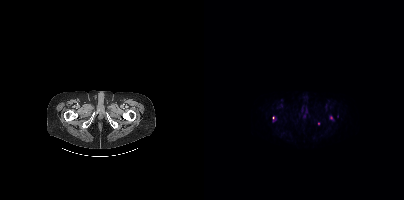
Only PSMA-avid lesion pieces thinner than 2 PET voxels on this slice (not listed).
modality: PSMA PET/CT | tracer: 18F-PSMA | view: axial